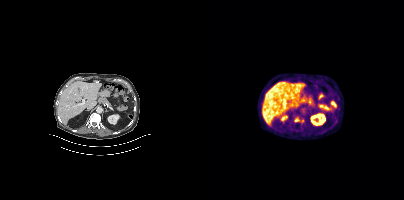
Coordinates are pixels of the whole 404×200 image, on the PET (right) panel. Small PSMA-avid focus (2 to 4 PET voxels across) near (center x, center y): (296, 120). Left: CT. Right: PSMA PET, same axial level, [18F]PSMA-1007 tracer.